Technique: Two-panel axial: CT | PSMA PET, [18F]PSMA-1007 tracer. acquired on Siemens Biograph mCT Flow 20. slice 130 of 435.
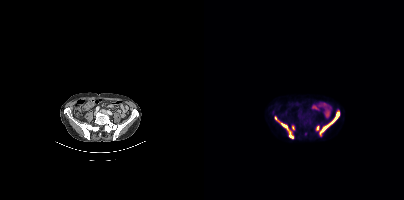
Findings: Coordinates are pixels of the whole 404×200 image, on the PET (right) panel. PSMA-avid tumor lesion bounding boxes (x0,y0,x1,y1): [319,112,339,133] [275,117,293,138]. Small PSMA-avid foci (2 to 4 PET voxels across) near (center x, center y): (293, 127) (317, 127).